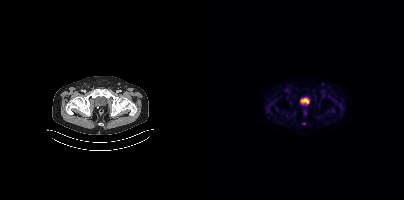
Coordinates are pixels of the whole 404×200 image, on the PET (right) panel. Small PSMA-avid focus (2 to 4 PET voxels across) near (center x, center y): (303, 123).